Technique: Two-panel axial: CT | PSMA PET, 18F tracer. acquired on GE Discovery 690. PET matrix 256×256, 2.7 mm in-plane voxel size.
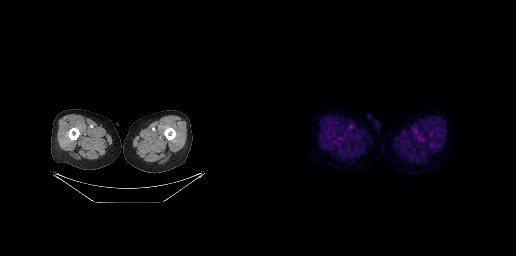
Findings: No PSMA-avid tumor lesions on this slice.